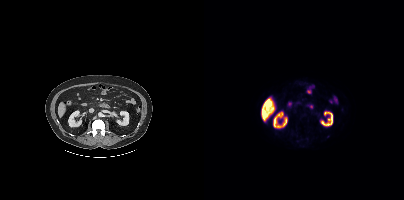
Negative for PSMA-avid disease on this slice. Two-panel axial: CT | PSMA PET, [18F]PSMA-1007 tracer. PET matrix 200×200, 4.1 mm in-plane voxel size.